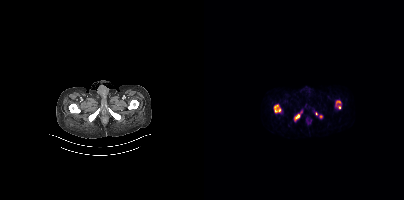
No tumor lesions annotated on this slice.